- Paired axial CT (left) and PSMA PET (right), 68Ga tracer
- acquired on Siemens Biograph 64-4R TruePoint
- slice 125 of 195
- PET matrix 168×168, 4.1 mm in-plane voxel size
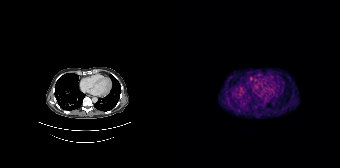
Findings: This slice has no annotated PSMA-avid lesion.